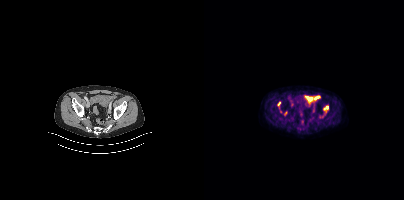
Paired axial CT (left) and PSMA PET (right), 18F tracer. Coordinates are pixels of the whole 404×200 image, on the PET (right) panel. PSMA-avid tumor lesion bounding box (x0,y0,x1,y1): [325,105,328,110]. Small PSMA-avid focus (2 to 4 PET voxels across) near (center x, center y): (279, 103).